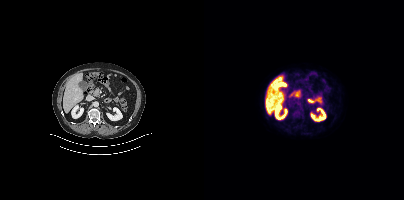
No tumor lesions annotated on this slice.